Paired axial CT (left) and PSMA PET (right), 18F-PSMA tracer. Acquired on Siemens Biograph mCT Flow 20. Slice 269 of 409. PET matrix 200×200, 4.1 mm in-plane voxel size.
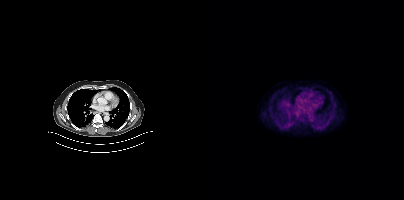
No PSMA-avid tumor lesions on this slice.